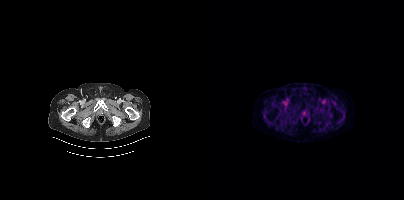
{"modality":"PSMA PET/CT","view":"axial","tracer":"18F","image_size":[404,200],"boxes_on":"pet_panel","coord_format":"x0,y0,x1,y1","psma_avid_lesions":false}